Left: CT. Right: PSMA PET, same axial level, 68Ga-PSMA tracer. Acquired on Siemens Biograph mCT Flow 20. Slice position z = -1387 mm.
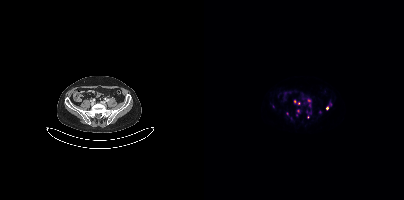
Coordinates are pixels of the whole 404×200 image, on the PET (right) panel. (showing 5 of 13 foci) Small PSMA-avid foci (2 to 4 PET voxels across) near (center x, center y): (309, 100) | (294, 101) | (298, 103) | (287, 113) | (273, 106).